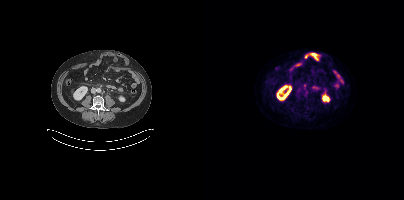
Paired axial CT (left) and PSMA PET (right), 18F tracer.
Coordinates are pixels of the whole 404×200 image, on the PET (right) panel. PSMA-avid tumor lesion bounding boxes:
| # | x0 | y0 | x1 | y1 |
|---|---|---|---|---|
| 1 | 304 | 90 | 308 | 95 |